Two-panel axial: CT | PSMA PET, 18F tracer. Slice position z = -986 mm.
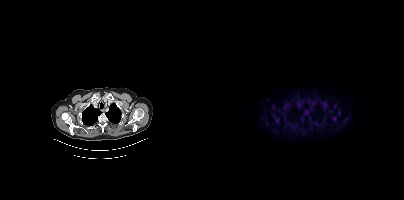
No tumor lesions annotated on this slice.